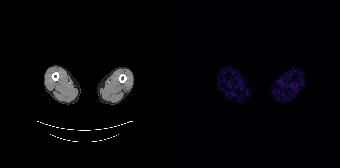
Negative for PSMA-avid disease on this slice.